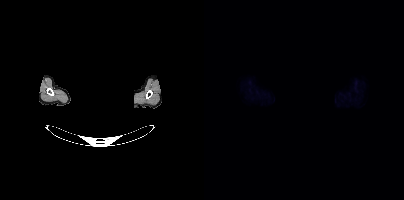
Facial anatomy redacted by setting a rectangular region of the head to black. Paired axial CT (left) and PSMA PET (right), [18F]PSMA-1007 tracer. PET matrix 200×200, 4.1 mm in-plane voxel size. No tumor lesions annotated on this slice.